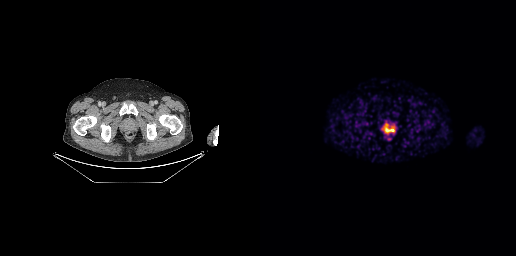
Technique: Left: CT. Right: PSMA PET, same axial level, [68Ga]Ga-PSMA-11 tracer.
Findings: Coordinates are pixels of the whole 516×256 image, on the PET (right) panel. PSMA-avid tumor lesion bounding box (x0, y0)-(x1, y1): (385, 126)-(394, 132).